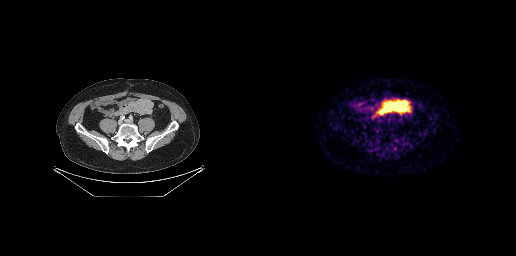
Technique: Left: CT. Right: PSMA PET, same axial level, 68Ga-PSMA tracer. slice 92 of 263. PET matrix 256×256, 2.7 mm in-plane voxel size.
Findings: Coordinates are pixels of the whole 516×256 image, on the PET (right) panel. PSMA-avid tumor lesion bounding box (x1, y1, x2, y2): x1=371 y1=115 x2=376 y2=119.